- Left: CT. Right: PSMA PET, same axial level, [18F]PSMA-1007 tracer
- acquired on Siemens Biograph mCT Flow 20
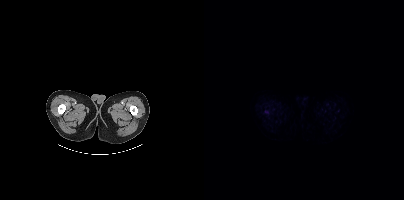
Findings: No tumor lesions annotated on this slice.